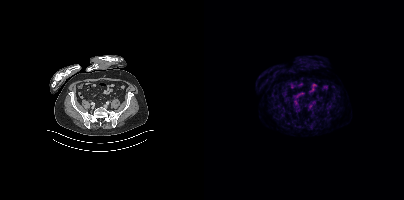
No tumor lesions annotated on this slice.